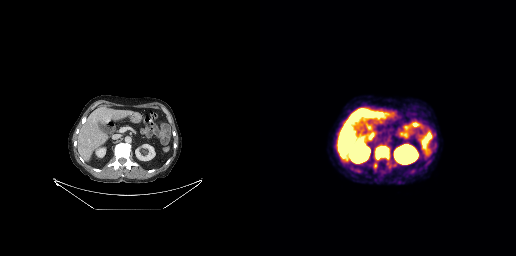
Coordinates are pixels of the whole 516×256 image, on the PET (right) panel. PSMA-avid tumor lesion bounding box (x0, y0)-(x1, y1): (375, 146)-(389, 159). Small PSMA-avid focus (2 to 4 PET voxels across) near (center x, center y): (375, 165).